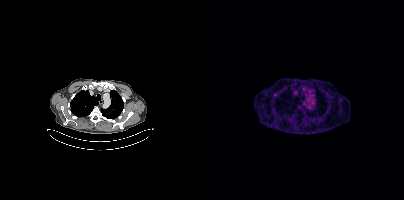
- Paired axial CT (left) and PSMA PET (right), 68Ga-PSMA tracer
- PET matrix 200×200, 4.1 mm in-plane voxel size
Findings: Negative for PSMA-avid disease on this slice.